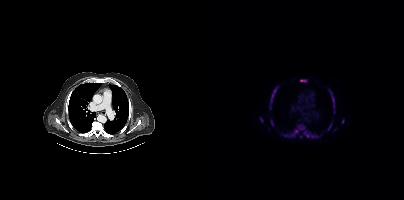
Coordinates are pixels of the whole 404×200 image, on the PET (right) panel. PSMA-avid tumor lesion bounding boxes (x0,y0,x1,y1): [284,124,309,137] [270,89,276,109] [329,89,334,113] [300,79,306,82] [328,124,331,130] [260,117,263,121] [313,135,317,137] [342,119,344,123]. Small PSMA-avid focus (2 to 4 PET voxels across) near (center x, center y): (301, 136).